Left: CT. Right: PSMA PET, same axial level, 68Ga-PSMA tracer. Acquired on Siemens Biograph mCT Flow 20. Slice position z = -1179 mm. PET matrix 200×200, 4.1 mm in-plane voxel size.
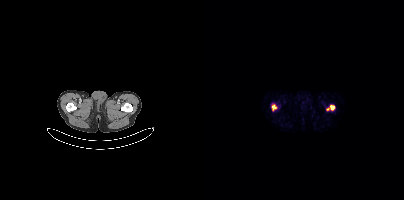
Coordinates are pixels of the whole 404×200 image, on the PET (right) panel. PSMA-avid tumor lesion bounding boxes:
| # | x0 | y0 | x1 | y1 |
|---|---|---|---|---|
| 1 | 327 | 105 | 334 | 110 |
| 2 | 272 | 105 | 276 | 110 |